Two-panel axial: CT | PSMA PET, [18F]PSMA-1007 tracer. Acquired on Siemens Biograph mCT Flow 20. Slice position z = -1088 mm. PET matrix 200×200, 4.1 mm in-plane voxel size.
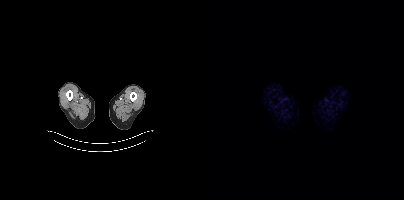
No tumor lesions annotated on this slice.